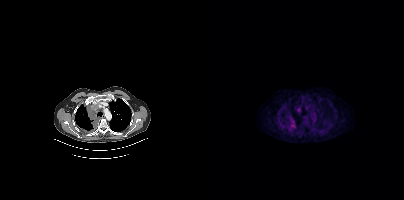
modality: PSMA PET/CT | tracer: 18F | view: axial | PET matrix: 200×200
Coordinates are pixels of the whole 404×200 image, on the PET (right) panel. PSMA-avid tumor lesion bounding boxes (x1, y1, x2, y2): x1=288 y1=120 x2=296 y2=129 | x1=297 y1=108 x2=300 y2=112.